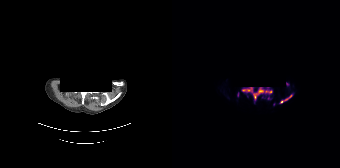
{"modality":"PSMA PET/CT","view":"axial","tracer":"18F-PSMA","image_size":[340,168],"boxes_on":"pet_panel","coord_format":"x0,y0,x1,y1","deidentification":"head region blacked out before release","partial":true,"lesion_bboxes":[[280,95,292,103],[265,90,272,92],[237,92,239,96]]}